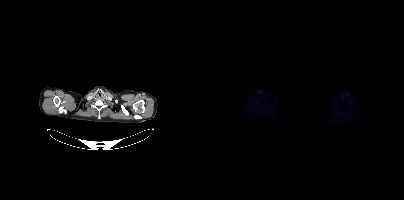
Technique: Two-panel axial: CT | PSMA PET, 18F-PSMA tracer. acquired on Siemens Biograph mCT Flow 20. slice 379 of 431.
Note: An anonymization step blacked out a rectangle in this scan.
Findings: Negative for PSMA-avid disease on this slice.